Paired axial CT (left) and PSMA PET (right), 18F-PSMA tracer. Slice position z = -857 mm. PET matrix 200×200, 4.1 mm in-plane voxel size.
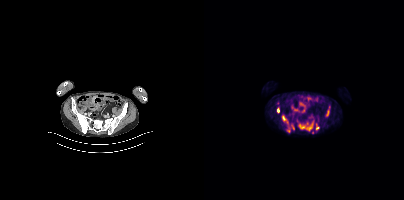
Coordinates are pixels of the whole 404×200 image, on the PET (right) panel. (showing 7 of 10 foci) PSMA-avid tumor lesion bounding boxes (x0,y0,x1,y1): [298,121,313,131]; [326,106,329,115]; [277,107,279,112]; [287,128,290,132]; [316,124,318,130]; [291,125,294,129]. Small PSMA-avid focus (2 to 4 PET voxels across) near (center x, center y): (283, 118).